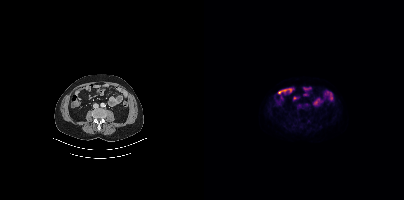
No PSMA-avid tumor lesions on this slice. Two-panel axial: CT | PSMA PET, [18F]PSMA-1007 tracer. Acquired on Siemens Biograph mCT Flow 20. Slice 159 of 401. PET matrix 200×200, 4.1 mm in-plane voxel size.